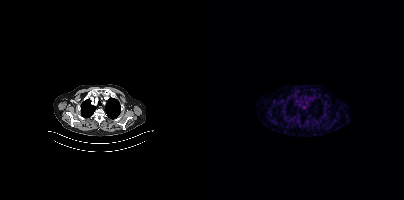
Negative for PSMA-avid disease on this slice.